Technique: Paired axial CT (left) and PSMA PET (right), 18F tracer. PET matrix 256×256, 2.7 mm in-plane voxel size.
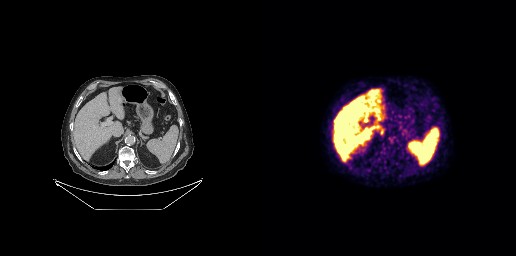
Findings: No tumor lesions annotated on this slice.